- Two-panel axial: CT | PSMA PET, [18F]PSMA-1007 tracer
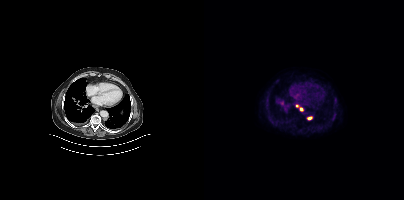
Findings: Coordinates are pixels of the whole 404×200 image, on the PET (right) panel. Small PSMA-avid foci (2 to 4 PET voxels across) near (center x, center y): (309, 118); (297, 106); (301, 109).